Left: CT. Right: PSMA PET, same axial level, [68Ga]Ga-PSMA-11 tracer. Acquired on GE Discovery 690. Slice position z = -236 mm. PET matrix 256×256, 2.7 mm in-plane voxel size. Facial anatomy redacted by setting a rectangular region of the head to black.
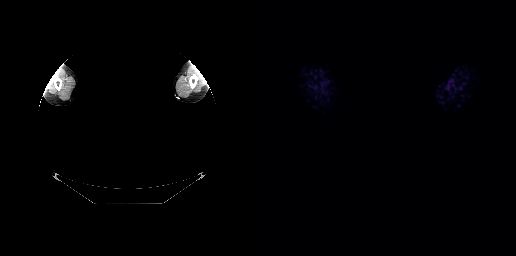
No tumor lesions annotated on this slice.